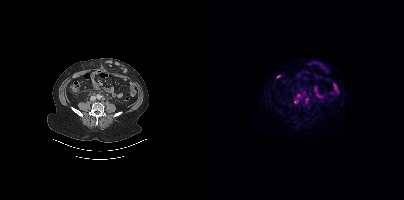
Coordinates are pixels of the whole 404×200 image, on the PET (right) panel. PSMA-avid tumor lesion bounding boxes (partial; 1 more focus not listed):
| # | x0 | y0 | x1 | y1 |
|---|---|---|---|---|
| 1 | 297 | 94 | 301 | 97 |
| 2 | 303 | 91 | 305 | 95 |
Small PSMA-avid focus (2 to 4 PET voxels across) near (center x, center y): (306, 100).
Left: CT. Right: PSMA PET, same axial level, 18F-PSMA tracer. Slice position z = -1317 mm. PET matrix 200×200, 4.1 mm in-plane voxel size.